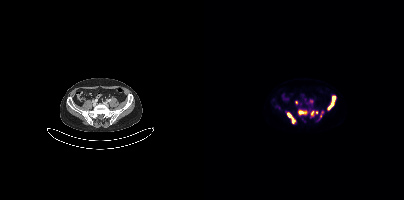
Coordinates are pixels of the whole 404×200 image, on the PET (right) panel. (showing 7 of 8 foci) PSMA-avid tumor lesion bounding boxes (x0, y0)-(x1, y1): (287, 113)-(296, 123) | (298, 110)-(306, 115) | (312, 110)-(317, 115) | (328, 103)-(333, 109) | (332, 97)-(335, 101). Small PSMA-avid foci (2 to 4 PET voxels across) near (center x, center y): (296, 102) | (320, 115).